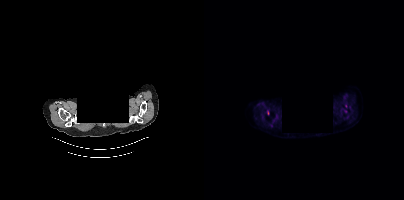
Findings: Only PSMA-avid lesion pieces thinner than 2 PET voxels on this slice (not listed).
Technique: Left: CT. Right: PSMA PET, same axial level, 18F-PSMA tracer. acquired on Siemens Biograph mCT Flow 20. PET matrix 200×200, 4.1 mm in-plane voxel size.
Note: A rectangle over the head was blacked out to remove identifiable facial features.